modality: PSMA PET/CT | tracer: 18F | view: axial
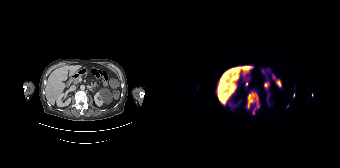
Coordinates are pixels of the whole 340×168 image, on the PET (right) panel. (showing 3 of 4 foci) PSMA-avid tumor lesion bounding box (x0, y0)-(x1, y1): (246, 92)-(259, 114). Small PSMA-avid foci (2 to 4 PET voxels across) near (center x, center y): (293, 95); (287, 105).